modality: PSMA PET/CT | tracer: [18F]PSMA-1007 | view: axial | PET matrix: 256×256
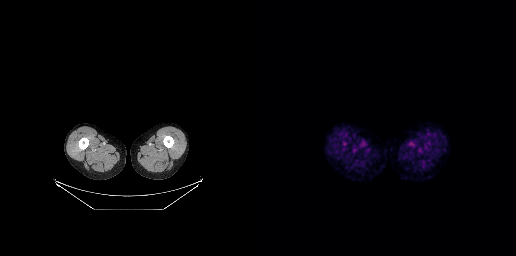
No tumor lesions annotated on this slice.